Two-panel axial: CT | PSMA PET, [68Ga]Ga-PSMA-11 tracer. Acquired on Siemens Biograph 64-4R TruePoint. Slice position z = -723 mm. PET matrix 168×168, 4.1 mm in-plane voxel size.
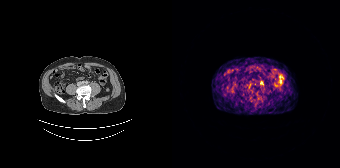
Coordinates are pixels of the whole 340×168 image, on the PET (right) panel. Small PSMA-avid focus (2 to 4 PET voxels across) near (center x, center y): (251, 92).